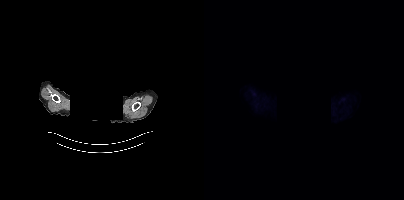
Findings: No tumor lesions annotated on this slice.
- head region blanked for anonymization (face removed)
- Two-panel axial: CT | PSMA PET, [18F]PSMA-1007 tracer
- acquired on Siemens Biograph mCT Flow 20